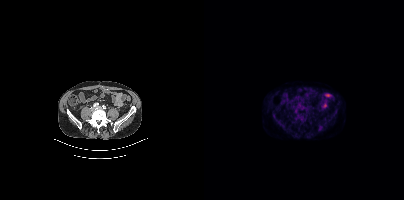
No tumor lesions annotated on this slice. Two-panel axial: CT | PSMA PET, 18F-PSMA tracer. Acquired on Siemens Biograph mCT Flow 20.